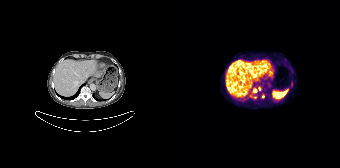
Findings: Coordinates are pixels of the whole 340×168 image, on the PET (right) panel. (showing 3 of 4 foci) PSMA-avid tumor lesion bounding box (x0,y0,x1,y1): [257,86,261,91]. Small PSMA-avid foci (2 to 4 PET voxels across) near (center x, center y): (263, 96); (254, 90).
- Two-panel axial: CT | PSMA PET, 68Ga tracer
- acquired on Siemens Biograph 64-4R TruePoint
- slice 124 of 195
- PET matrix 168×168, 4.1 mm in-plane voxel size